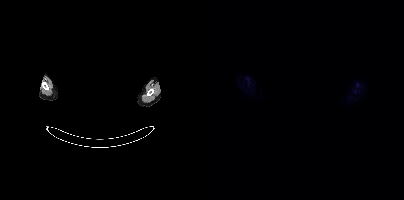
{"modality":"PSMA PET/CT","view":"axial","tracer":"18F","image_size":[404,200],"boxes_on":"pet_panel","coord_format":"x0,y0,x1,y1","psma_avid_lesions":false,"deidentification":"privacy mask over head"}